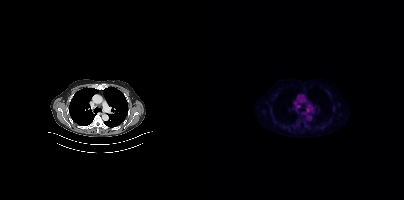
This slice has no annotated PSMA-avid lesion. Left: CT. Right: PSMA PET, same axial level, 18F tracer. Slice 299 of 415.